- Left: CT. Right: PSMA PET, same axial level, [18F]PSMA-1007 tracer
- slice position z = -533 mm
- PET matrix 256×256, 2.7 mm in-plane voxel size
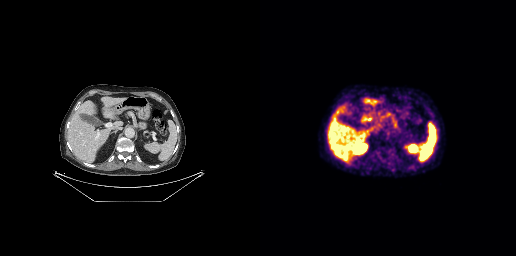
Findings: No PSMA-avid tumor lesions on this slice.